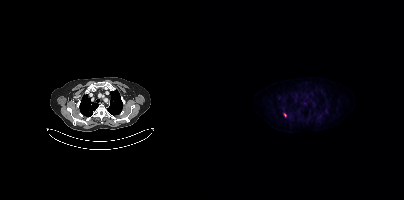
Technique: Two-panel axial: CT | PSMA PET, 18F-PSMA tracer. PET matrix 200×200, 4.1 mm in-plane voxel size.
Findings: Only PSMA-avid lesion pieces thinner than 2 PET voxels on this slice (not listed).